Two-panel axial: CT | PSMA PET, 18F tracer. PET matrix 256×256, 2.7 mm in-plane voxel size.
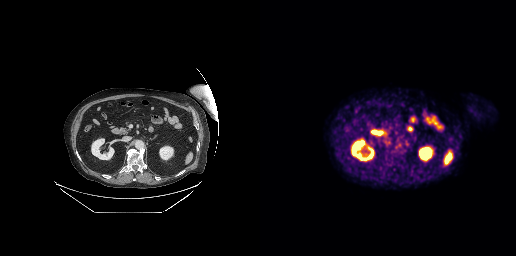
No tumor lesions annotated on this slice.